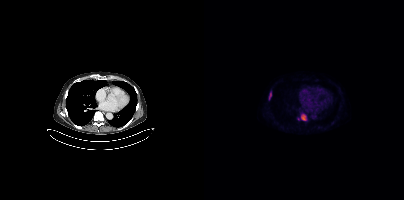
modality: PSMA PET/CT | tracer: 18F | view: axial | PET matrix: 200×200
Coordinates are pixels of the whole 404×200 image, on the PET (right) panel. PSMA-avid tumor lesion bounding boxes (x1, y1, x2, y2): x1=301 y1=114 x2=306 y2=120; x1=269 y1=91 x2=271 y2=99. Small PSMA-avid focus (2 to 4 PET voxels across) near (center x, center y): (298, 118).